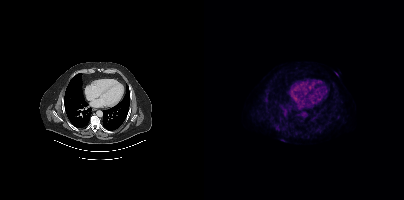
No PSMA-avid tumor lesions on this slice. Paired axial CT (left) and PSMA PET (right), [18F]PSMA-1007 tracer. Slice position z = -1065 mm.